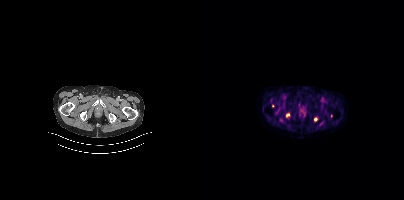
{"modality":"PSMA PET/CT","view":"axial","tracer":"[18F]PSMA-1007","image_size":[404,200],"boxes_on":"pet_panel","coord_format":"x0,y0,x1,y1","partial":true,"lesion_bboxes":[],"small_foci_centers":[[287,115],[315,119]]}